- Two-panel axial: CT | PSMA PET, [18F]PSMA-1007 tracer
- acquired on Siemens Biograph mCT Flow 20
- slice position z = -1231 mm
- PET matrix 200×200, 4.1 mm in-plane voxel size
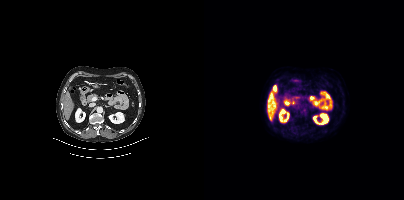
Findings: Negative for PSMA-avid disease on this slice.